Technique: Left: CT. Right: PSMA PET, same axial level, 68Ga-PSMA tracer. acquired on Siemens Biograph 64-4R TruePoint. slice position z = -705 mm.
Note: A block of pixels was blacked out before release to protect privacy.
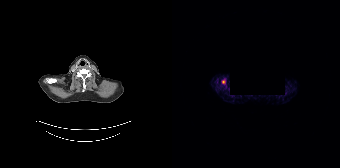
Findings: Coordinates are pixels of the whole 340×168 image, on the PET (right) panel. Small PSMA-avid focus (2 to 4 PET voxels across) near (center x, center y): (223, 81).